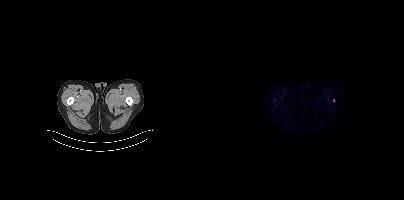
Coordinates are pixels of the whole 404×200 image, on the PET (right) panel. Small PSMA-avid focus (2 to 4 PET voxels across) near (center x, center y): (333, 100).